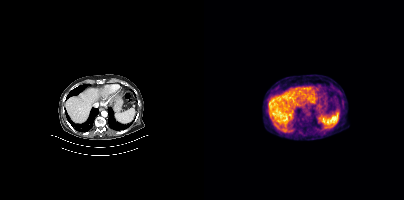
Negative for PSMA-avid disease on this slice. Two-panel axial: CT | PSMA PET, 18F tracer. Slice 237 of 397.